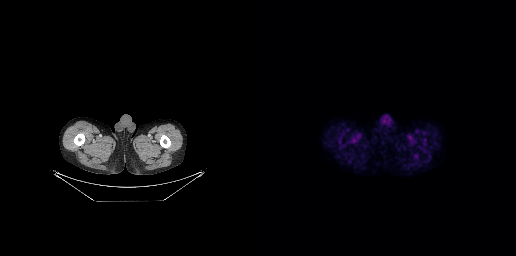
Two-panel axial: CT | PSMA PET, 18F tracer. Slice 50 of 299. This slice has no annotated PSMA-avid lesion.